Two-panel axial: CT | PSMA PET, 18F tracer. Acquired on GE Discovery 690. Slice 109 of 299. PET matrix 256×256, 2.7 mm in-plane voxel size.
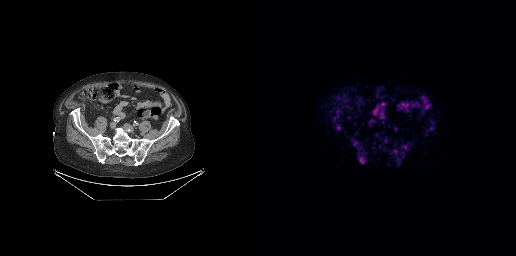
Coordinates are pixels of the whole 516×256 image, on the PET (right) panel. (showing 4 of 5 foci) Small PSMA-avid foci (2 to 4 PET voxels across) near (center x, center y): (405, 147) | (395, 151) | (338, 127) | (361, 160).